Paired axial CT (left) and PSMA PET (right), 18F-PSMA tracer. De-identified by setting a box covering the face to black before release.
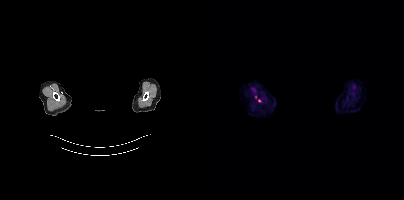
Coordinates are pixels of the whole 404×200 image, on the PET (right) panel. (showing 1 of 2 foci) Small PSMA-avid focus (2 to 4 PET voxels across) near (center x, center y): (259, 100).